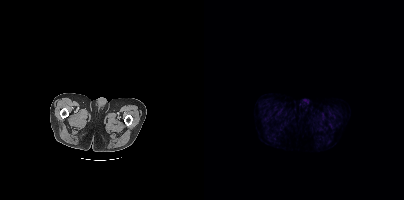
Technique: Left: CT. Right: PSMA PET, same axial level, [18F]PSMA-1007 tracer. PET matrix 200×200, 4.1 mm in-plane voxel size.
Findings: Negative for PSMA-avid disease on this slice.